- Two-panel axial: CT | PSMA PET, 18F-PSMA tracer
- acquired on Siemens Biograph mCT Flow 20
- slice position z = -84 mm
- PET matrix 200×200, 4.1 mm in-plane voxel size
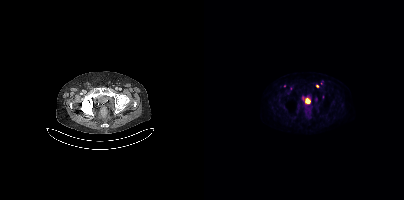
Findings: Coordinates are pixels of the whole 404×200 image, on the PET (right) panel. (showing 1 of 2 foci) Small PSMA-avid focus (2 to 4 PET voxels across) near (center x, center y): (317, 85).